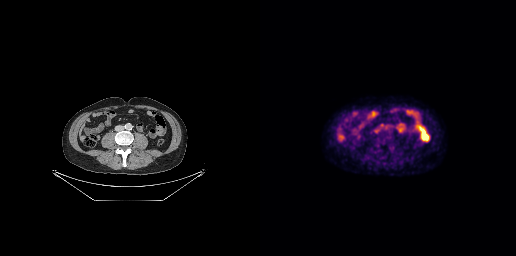
Technique: Left: CT. Right: PSMA PET, same axial level, [18F]PSMA-1007 tracer. acquired on GE Discovery 690. slice position z = -541 mm.
Findings: Coordinates are pixels of the whole 516×256 image, on the PET (right) panel. Small PSMA-avid focus (2 to 4 PET voxels across) near (center x, center y): (381, 124).